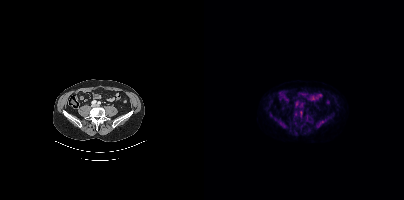
Left: CT. Right: PSMA PET, same axial level, 18F tracer. Acquired on Siemens Biograph mCT Flow 20. Slice position z = -1329 mm. This slice has no annotated PSMA-avid lesion.